- Left: CT. Right: PSMA PET, same axial level, 18F-PSMA tracer
- acquired on Siemens Biograph mCT Flow 20
- PET matrix 200×200, 4.1 mm in-plane voxel size
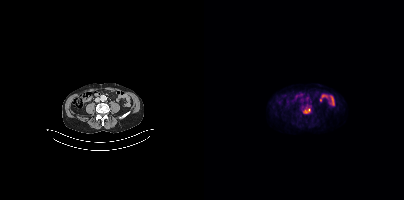
Findings: Coordinates are pixels of the whole 404×200 image, on the PET (right) panel. PSMA-avid tumor lesion bounding box (x1, y1, x2, y2): x1=303 y1=107 x2=310 y2=113.